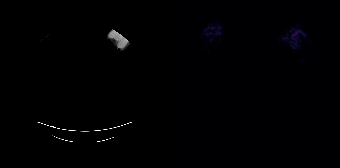
No PSMA-avid tumor lesions on this slice. Any black rectangle over the head is a privacy mask, not anatomy. Left: CT. Right: PSMA PET, same axial level, 68Ga tracer. Slice 192 of 195.